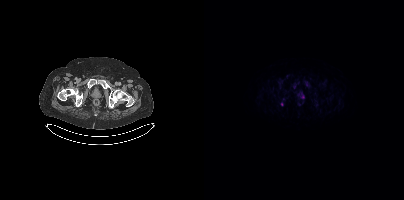
Coordinates are pixels of the whole 404×200 image, on the PET (right) panel. (showing 1 of 2 foci) Small PSMA-avid focus (2 to 4 PET voxels across) near (center x, center y): (282, 104).